Paired axial CT (left) and PSMA PET (right), 18F-PSMA tracer. PET matrix 200×200, 4.1 mm in-plane voxel size.
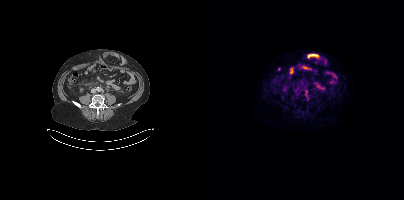
Coordinates are pixels of the whole 404×200 image, on the PET (right) panel. PSMA-avid tumor lesion bounding box (x1, y1, x2, y2): x1=306 y1=95 x2=309 y2=99. Small PSMA-avid focus (2 to 4 PET voxels across) near (center x, center y): (305, 91).